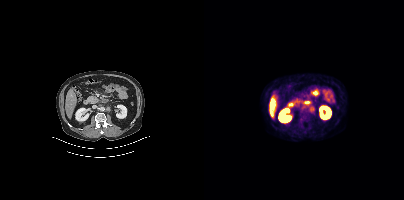
modality: PSMA PET/CT | tracer: [18F]PSMA-1007 | view: axial
Coordinates are pixels of the whole 404×200 image, on the PET (right) panel. PSMA-avid tumor lesion bounding box (x1, y1, x2, y2): x1=310 y1=107 x2=313 y2=111.